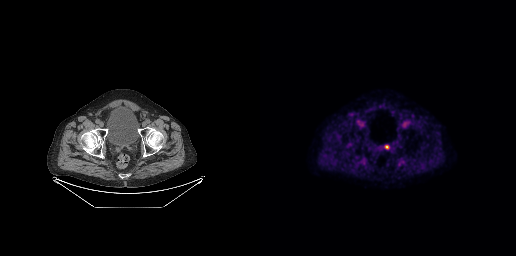
Coordinates are pixels of the whole 516×256 image, on the PET (right) panel. Small PSMA-avid focus (2 to 4 PET voxels across) near (center x, center y): (387, 147).